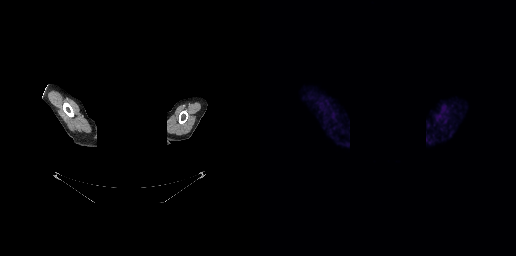
redaction: rectangular block over head set to black | modality: PSMA PET/CT | tracer: 68Ga-PSMA | view: axial | PET matrix: 256×256
This slice has no annotated PSMA-avid lesion.